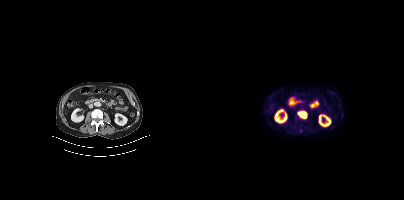
Coordinates are pixels of the whole 404×200 image, on the PET (right) panel. PSMA-avid tumor lesion bounding box (x1, y1, x2, y2): x1=298 y1=111 x2=306 y2=117.